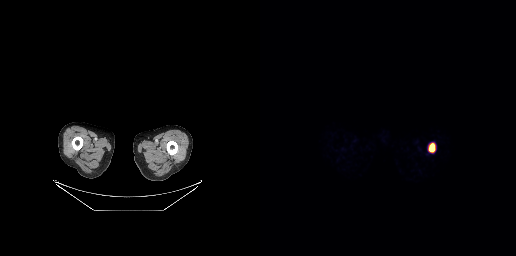
Left: CT. Right: PSMA PET, same axial level, 68Ga-PSMA tracer. Slice 25 of 263.
Coordinates are pixels of the whole 516×256 image, on the PET (right) panel. PSMA-avid tumor lesion bounding boxes:
| # | x0 | y0 | x1 | y1 |
|---|---|---|---|---|
| 1 | 429 | 144 | 434 | 151 |